Technique: Paired axial CT (left) and PSMA PET (right), 18F-PSMA tracer. acquired on Siemens Biograph mCT Flow 20. slice position z = -1178 mm. PET matrix 200×200, 4.1 mm in-plane voxel size.
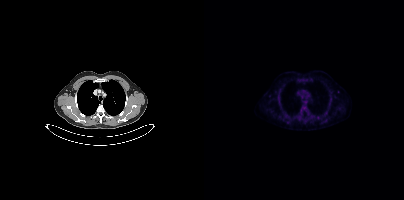
Findings: No PSMA-avid tumor lesions on this slice.